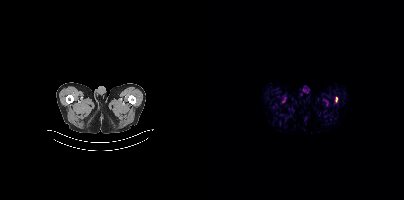
Coordinates are pixels of the whole 404×200 image, on the PET (right) panel. PSMA-avid tumor lesion bounding box (x0,y0,x1,y1): [335,97,337,102].
modality: PSMA PET/CT | tracer: [18F]PSMA-1007 | view: axial